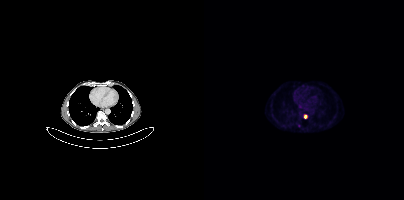
Left: CT. Right: PSMA PET, same axial level, 68Ga tracer. Acquired on Siemens Biograph mCT Flow 20. Coordinates are pixels of the whole 404×200 image, on the PET (right) panel. Small PSMA-avid foci (2 to 4 PET voxels across) near (center x, center y): (305, 116) / (298, 125).